Technique: Two-panel axial: CT | PSMA PET, 18F-PSMA tracer. slice 346 of 395.
Note: Any black rectangle over the head is a privacy mask, not anatomy.
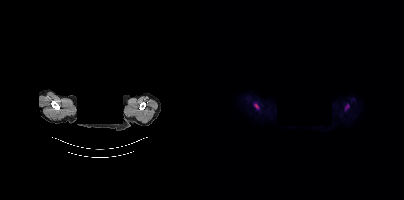
Findings: Coordinates are pixels of the whole 404×200 image, on the PET (right) panel. PSMA-avid tumor lesion bounding box (x0, y0)-(x1, y1): (254, 103)-(259, 109). Small PSMA-avid focus (2 to 4 PET voxels across) near (center x, center y): (347, 106).